- Two-panel axial: CT | PSMA PET, 18F-PSMA tracer
- PET matrix 168×168, 4.1 mm in-plane voxel size
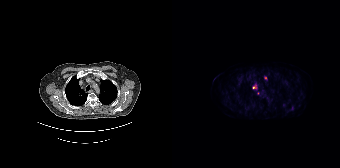
Findings: Coordinates are pixels of the whole 340×168 image, on the PET (right) panel. (showing 2 of 4 foci) PSMA-avid tumor lesion bounding box (x0,y0,x1,y1): [252,84,257,88]. Small PSMA-avid focus (2 to 4 PET voxels across) near (center x, center y): (265, 77).